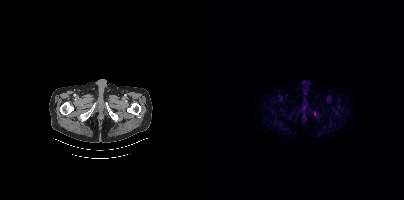
{"modality":"PSMA PET/CT","view":"axial","tracer":"18F","image_size":[404,200],"boxes_on":"pet_panel","coord_format":"x0,y0,x1,y1","partial":true,"lesion_bboxes":[]}